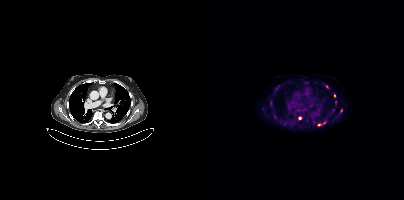
Paired axial CT (left) and PSMA PET (right), 18F tracer. Acquired on Siemens Biograph mCT Flow 20. Slice position z = -1034 mm. Coordinates are pixels of the whole 404×200 image, on the PET (right) panel. (showing 7 of 8 foci) Small PSMA-avid foci (2 to 4 PET voxels across) near (center x, center y): (300, 117) / (334, 95) / (319, 124) / (327, 86) / (341, 110) / (324, 122) / (335, 101).